modality: PSMA PET/CT | tracer: [18F]PSMA-1007 | view: axial
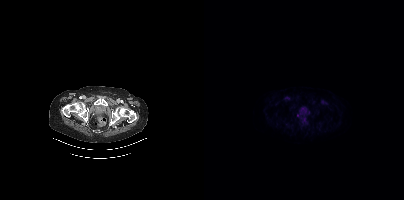
Negative for PSMA-avid disease on this slice.